modality: PSMA PET/CT | tracer: 18F-PSMA | view: axial | PET matrix: 256×256
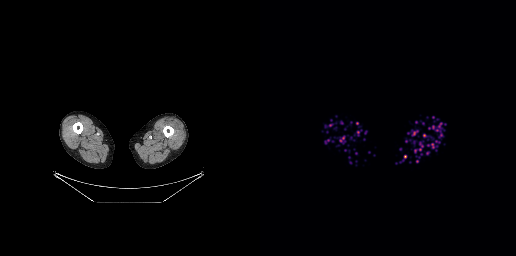
No PSMA-avid tumor lesions on this slice.